Two-panel axial: CT | PSMA PET, 68Ga tracer. Acquired on GE Discovery 690.
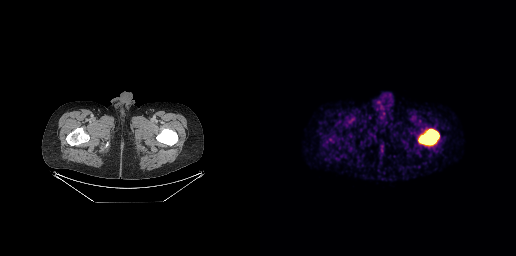
Coordinates are pixels of the whole 516×256 image, on the PET (right) panel. PSMA-avid tumor lesion bounding box (x0,y0,x1,y1): [418,129,439,144].